modality: PSMA PET/CT | tracer: [18F]PSMA-1007 | view: axial | PET matrix: 200×200
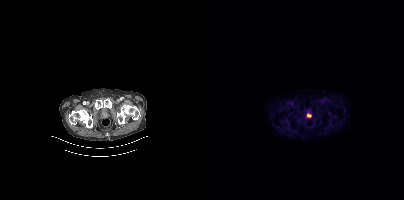
Coordinates are pixels of the whole 404×200 image, on the PET (right) panel. Small PSMA-avid focus (2 to 4 PET voxels across) near (center x, center y): (308, 115).